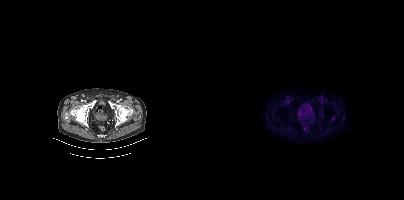
Left: CT. Right: PSMA PET, same axial level, 18F-PSMA tracer. Acquired on Siemens Biograph mCT Flow 20. PET matrix 200×200, 4.1 mm in-plane voxel size. No tumor lesions annotated on this slice.